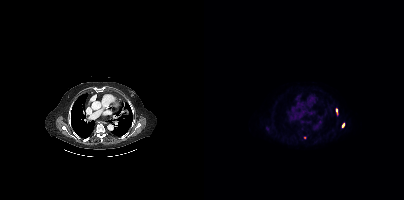
{"modality":"PSMA PET/CT","view":"axial","tracer":"18F","image_size":[404,200],"boxes_on":"pet_panel","coord_format":"x0,y0,x1,y1","partial":true,"lesion_bboxes":[[342,123,344,127]],"small_foci_centers":[[336,110]]}